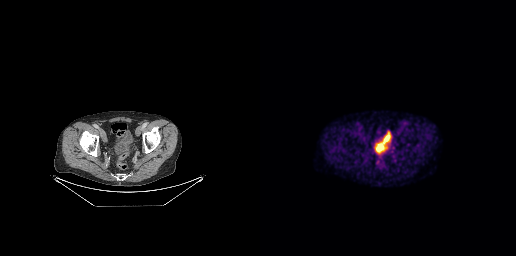
Paired axial CT (left) and PSMA PET (right), 18F tracer. Acquired on GE Discovery 690. Slice 79 of 263. No tumor lesions annotated on this slice.